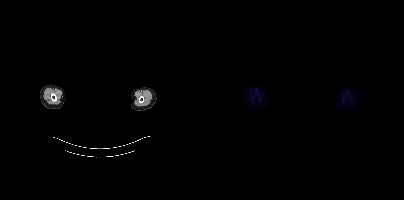
No tumor lesions annotated on this slice.
Face de-identified by blanking a block of the head.